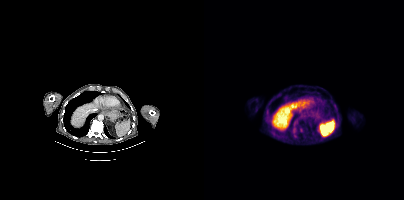
Coordinates are pixels of the whole 404×200 image, on the PET (right) panel. Small PSMA-avid focus (2 to 4 PET voxels across) near (center x, center y): (301, 130).